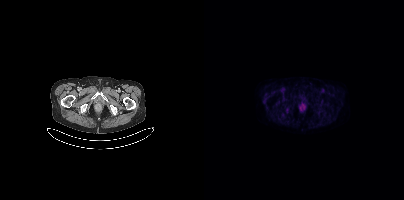
Left: CT. Right: PSMA PET, same axial level, [18F]PSMA-1007 tracer. Acquired on Siemens Biograph mCT Flow 20. PET matrix 200×200, 4.1 mm in-plane voxel size. No tumor lesions annotated on this slice.